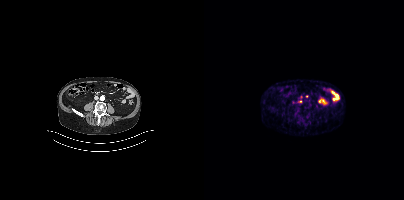
Coordinates are pixels of the whole 404×200 image, on the PET (right) panel. (showing 2 of 3 foci) Small PSMA-avid foci (2 to 4 PET voxels across) near (center x, center y): (300, 101) / (306, 96).